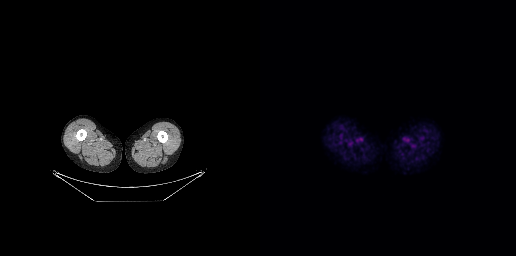
{"modality":"PSMA PET/CT","view":"axial","tracer":"[18F]PSMA-1007","image_size":[516,256],"boxes_on":"pet_panel","coord_format":"x0,y0,x1,y1","psma_avid_lesions":false}